modality: PSMA PET/CT | tracer: 68Ga-PSMA | view: axial
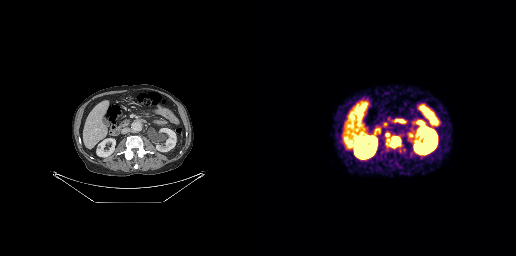
Coordinates are pixels of the whole 516×256 image, on the PET (right) panel. PSMA-avid tumor lesion bounding box (x1, y1, x2, y2): x1=391 y1=137 x2=399 y2=146. Small PSMA-avid focus (2 to 4 PET voxels across) near (center x, center y): (387, 134).